- facial anatomy redacted by setting a rectangular region of the head to black
- Paired axial CT (left) and PSMA PET (right), 18F-PSMA tracer
- PET matrix 200×200, 4.1 mm in-plane voxel size
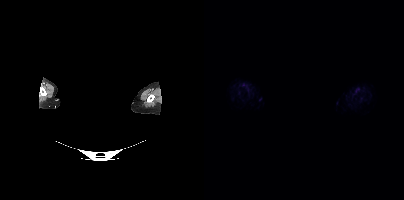
Findings: This slice has no annotated PSMA-avid lesion.